Two-panel axial: CT | PSMA PET, 68Ga-PSMA tracer. PET matrix 168×168, 4.1 mm in-plane voxel size.
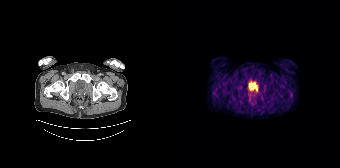
Coordinates are pixels of the whole 340×168 image, on the PET (right) panel. Small PSMA-avid focus (2 to 4 PET voxels across) near (center x, center y): (256, 89).